- Left: CT. Right: PSMA PET, same axial level, 18F-PSMA tracer
- acquired on Siemens Biograph mCT Flow 20
- slice position z = -707 mm
- PET matrix 200×200, 4.1 mm in-plane voxel size
- the head region is masked for de-identification
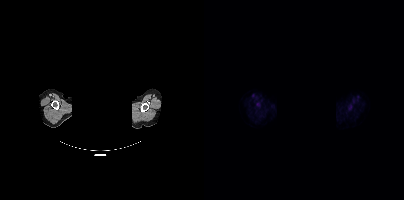
Findings: Coordinates are pixels of the whole 404×200 image, on the PET (right) panel. Small PSMA-avid focus (2 to 4 PET voxels across) near (center x, center y): (350, 105).